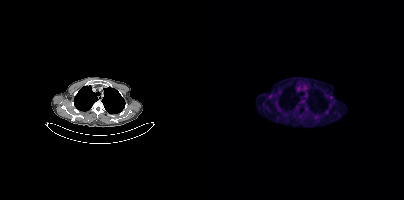
Coordinates are pixels of the whole 404×200 image, on the PET (right) panel. Small PSMA-avid foci (2 to 4 PET voxels across) near (center x, center y): (331, 97), (269, 97).